Technique: Two-panel axial: CT | PSMA PET, [18F]PSMA-1007 tracer.
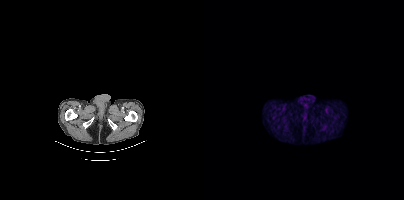
Findings: No PSMA-avid tumor lesions on this slice.